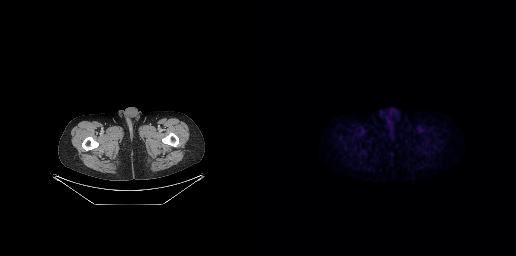
Paired axial CT (left) and PSMA PET (right), 18F tracer. Negative for PSMA-avid disease on this slice.